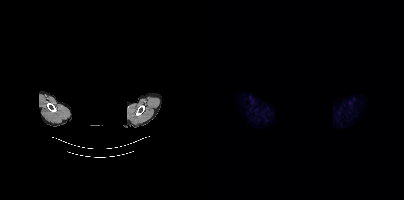
Negative for PSMA-avid disease on this slice. Paired axial CT (left) and PSMA PET (right), 18F-PSMA tracer. Slice 365 of 427. PET matrix 200×200, 4.1 mm in-plane voxel size. The face region was removed for patient privacy by blanking a rectangle over the head.